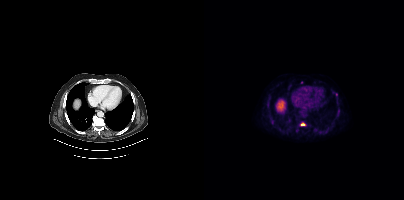
{"image_size":[404,200],"boxes_on":"pet_panel","coord_format":"x0,y0,x1,y1","partial":true,"lesion_bboxes":[],"small_foci_centers":[[302,124],[336,94]],"modality":"PSMA PET/CT","view":"axial","tracer":"18F"}